Technique: Two-panel axial: CT | PSMA PET, 18F-PSMA tracer. slice 59 of 413.
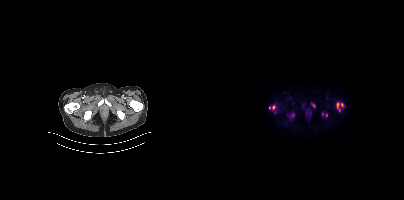
Findings: Coordinates are pixels of the whole 404×200 image, on the PET (right) panel. (showing 8 of 9 foci) PSMA-avid tumor lesion bounding boxes (x0,y0,x1,y1): [290,112,294,119]; [336,102,340,111]; [272,106,275,110]; [311,103,315,107]. Small PSMA-avid foci (2 to 4 PET voxels across) near (center x, center y): (342, 104); (269, 107); (326, 115); (322, 113).